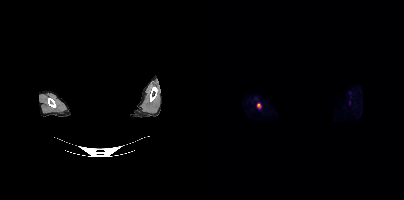
Coordinates are pixels of the whole 404×200 image, on the PET (right) panel. PSMA-avid tumor lesion bounding box (x0, y0)-(x1, y1): (256, 102)-(261, 109).
Any black rectangle over the head is a privacy mask, not anatomy.